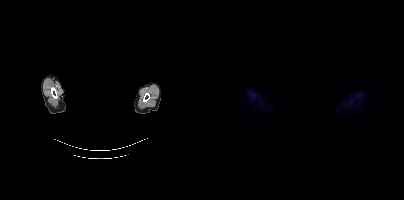
Paired axial CT (left) and PSMA PET (right), 18F-PSMA tracer. Acquired on Siemens Biograph mCT Flow 20. Slice position z = -812 mm. PET matrix 200×200, 4.1 mm in-plane voxel size. A rectangle over the head was blacked out to remove identifiable facial features. This slice has no annotated PSMA-avid lesion.